- Paired axial CT (left) and PSMA PET (right), 68Ga-PSMA tracer
- slice 95 of 263
- PET matrix 256×256, 2.7 mm in-plane voxel size
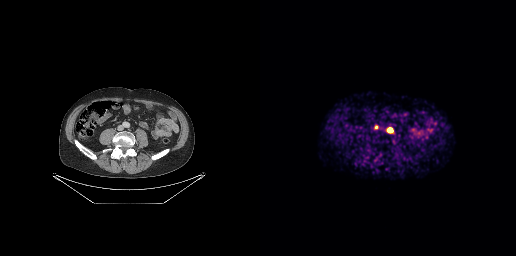
Findings: Coordinates are pixels of the whole 516×256 image, on the PET (right) panel. PSMA-avid tumor lesion bounding box (x1, y1, x2, y2): x1=374 y1=125 x2=378 y2=129. Small PSMA-avid focus (2 to 4 PET voxels across) near (center x, center y): (390, 130).